Technique: Left: CT. Right: PSMA PET, same axial level, [18F]PSMA-1007 tracer. acquired on Siemens Biograph mCT Flow 20. slice position z = -1182 mm.
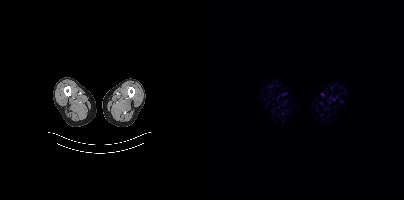
Findings: Negative for PSMA-avid disease on this slice.